- Left: CT. Right: PSMA PET, same axial level, 18F-PSMA tracer
- PET matrix 200×200, 4.1 mm in-plane voxel size
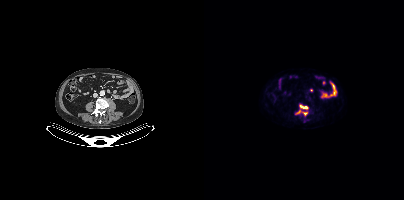
Findings: Coordinates are pixels of the whole 404×200 image, on the PET (right) panel. PSMA-avid tumor lesion bounding boxes (x0, y0)-(x1, y1): (299, 105)-(307, 108) | (297, 110)-(306, 115).